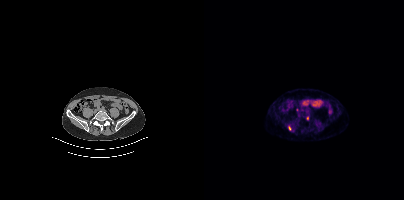
Coordinates are pixels of the whole 404×200 image, on the PET (right) panel. Small PSMA-avid foci (2 to 4 PET voxels across) near (center x, center y): (307, 118); (289, 127). Left: CT. Right: PSMA PET, same axial level, 68Ga-PSMA tracer. Slice 119 of 409. PET matrix 200×200, 4.1 mm in-plane voxel size.